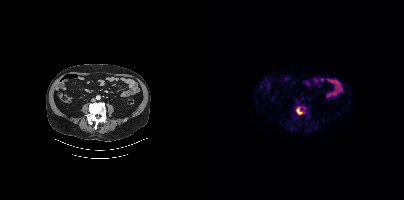
Coordinates are pixels of the whole 404×200 image, on the PET (right) panel. PSMA-avid tumor lesion bounding box (x0,y0,x1,y1): [296,107,302,114].